Two-panel axial: CT | PSMA PET, 18F tracer. Acquired on GE Discovery 690. Slice position z = -761 mm. PET matrix 256×256, 2.7 mm in-plane voxel size.
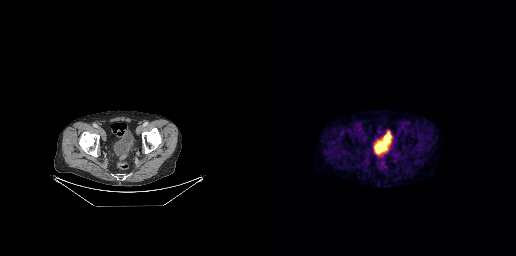
No PSMA-avid tumor lesions on this slice.